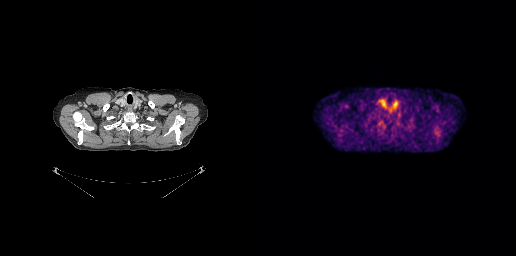
No PSMA-avid tumor lesions on this slice.